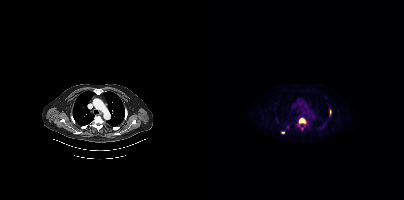
{"modality":"PSMA PET/CT","view":"axial","tracer":"18F-PSMA","image_size":[404,200],"boxes_on":"pet_panel","coord_format":"x0,y0,x1,y1","partial":true,"lesion_bboxes":[[298,118,307,125],[286,125,289,129],[301,126,303,130],[329,109,331,113]],"small_foci_centers":[[282,132]]}